Technique: Left: CT. Right: PSMA PET, same axial level, 18F tracer. slice 208 of 371. PET matrix 256×256, 2.7 mm in-plane voxel size.
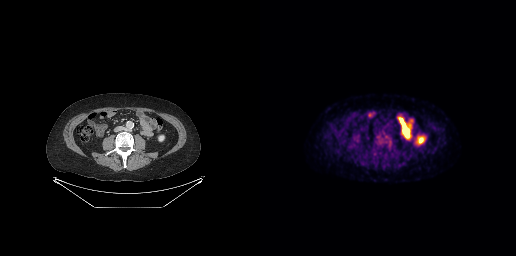
Findings: No PSMA-avid tumor lesions on this slice.